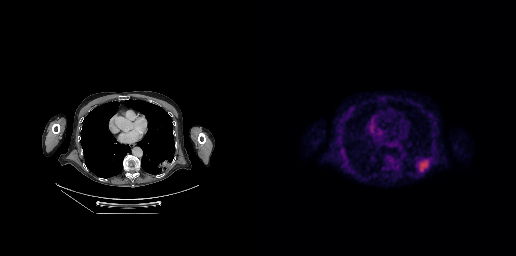
{"image_size":[516,256],"boxes_on":"pet_panel","coord_format":"x0,y0,x1,y1","lesion_bboxes":[[419,160,428,171]],"modality":"PSMA PET/CT","view":"axial","tracer":"[18F]PSMA-1007"}